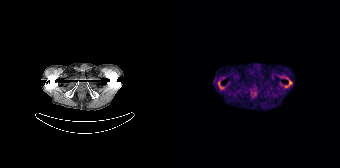
Technique: Paired axial CT (left) and PSMA PET (right), 68Ga-PSMA tracer. slice 28 of 165.
Findings: Coordinates are pixels of the whole 340×168 image, on the PET (right) panel. PSMA-avid tumor lesion bounding boxes (x1, y1, x2, y2): x1=218 y1=81 x2=223 y2=89 | x1=289 y1=80 x2=291 y2=85. Small PSMA-avid focus (2 to 4 PET voxels across) near (center x, center y): (286, 86).